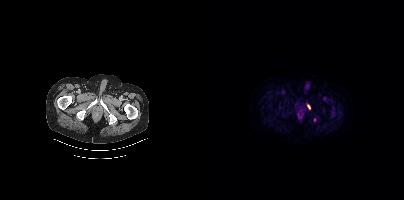
Technique: Two-panel axial: CT | PSMA PET, 18F tracer. acquired on Siemens Biograph mCT Flow 20. PET matrix 200×200, 4.1 mm in-plane voxel size.
Findings: Coordinates are pixels of the whole 404×200 image, on the PET (right) panel. PSMA-avid tumor lesion bounding box (x1, y1, x2, y2): x1=307 y1=103 x2=310 y2=109. Small PSMA-avid focus (2 to 4 PET voxels across) near (center x, center y): (314, 119).